modality: PSMA PET/CT | tracer: 18F | view: axial
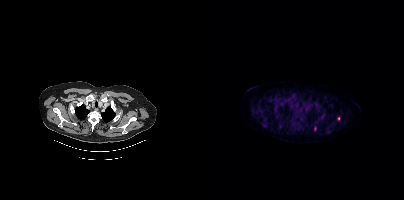
Coordinates are pixels of the whole 404×200 image, on the PET (right) panel. (showing 1 of 2 foci) Small PSMA-avid focus (2 to 4 PET voxels across) near (center x, center y): (338, 118).